Left: CT. Right: PSMA PET, same axial level, 18F-PSMA tracer. Acquired on GE Discovery 690. Slice 115 of 263. PET matrix 256×256, 2.7 mm in-plane voxel size.
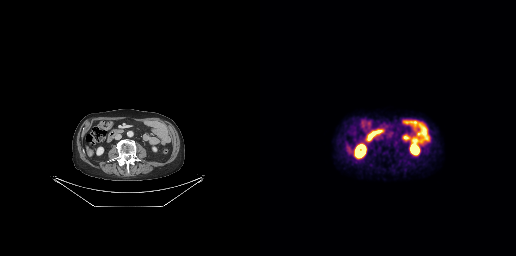
No tumor lesions annotated on this slice.